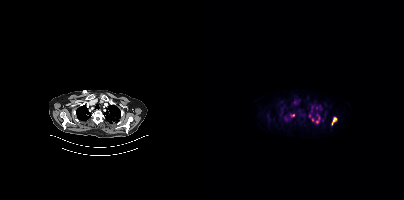
Coordinates are pixels of the whole 404×200 image, on the PET (right) panel. (showing 8 of 9 foci) PSMA-avid tumor lesion bounding box (x1, y1, x2, y2): x1=332 y1=117 x2=336 y2=124. Small PSMA-avid foci (2 to 4 PET voxels across) near (center x, center y): (292, 115) / (317, 121) / (312, 119) / (316, 107) / (309, 115) / (318, 116) / (286, 119).